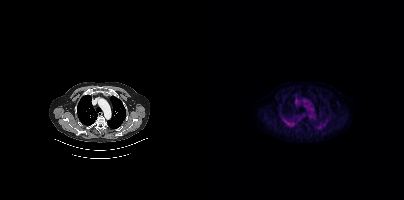
{"modality":"PSMA PET/CT","view":"axial","tracer":"18F","image_size":[404,200],"boxes_on":"pet_panel","coord_format":"x0,y0,x1,y1","psma_avid_lesions":false}